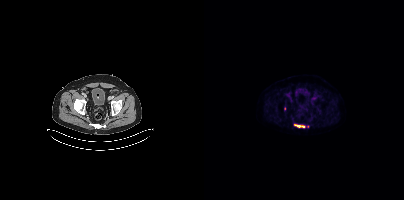
Coordinates are pixels of the whole 404×200 image, on the PET (right) panel. (showing 2 of 3 foci) PSMA-avid tumor lesion bounding box (x0, y0)-(x1, y1): (294, 124)-(305, 127). Small PSMA-avid focus (2 to 4 PET voxels across) near (center x, center y): (284, 108).